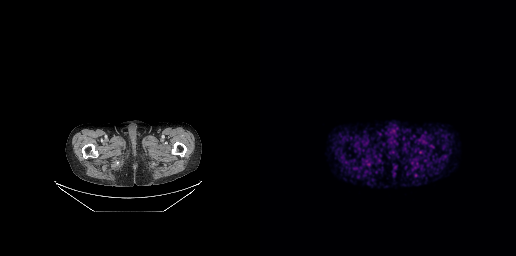
Negative for PSMA-avid disease on this slice.